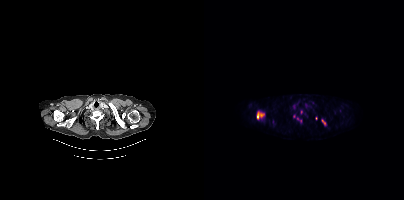
Left: CT. Right: PSMA PET, same axial level, 18F tracer. Slice 386 of 450. PET matrix 200×200, 4.1 mm in-plane voxel size.
Coordinates are pixels of the whole 404×200 image, on the PET (right) panel. PSMA-avid tumor lesion bounding boxes (partial; 2 more foci not listed):
| # | x0 | y0 | x1 | y1 |
|---|---|---|---|---|
| 1 | 256 | 110 | 264 | 119 |
| 2 | 322 | 119 | 325 | 123 |
Small PSMA-avid foci (2 to 4 PET voxels across) near (center x, center y): (293, 116); (297, 118); (300, 120).